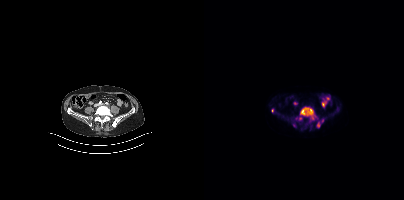
{"modality":"PSMA PET/CT","view":"axial","tracer":"[18F]PSMA-1007","image_size":[404,200],"boxes_on":"pet_panel","coord_format":"x0,y0,x1,y1","lesion_bboxes":[[300,108,314,119],[317,122,319,127],[293,123,296,127]],"small_foci_centers":[[300,118],[272,110],[296,119],[322,120]]}